modality: PSMA PET/CT | tracer: [18F]PSMA-1007 | view: axial | PET matrix: 200×200
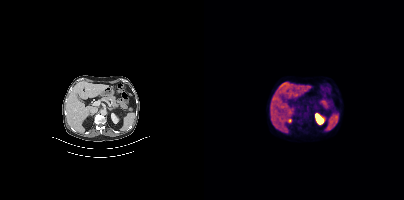
No tumor lesions annotated on this slice.